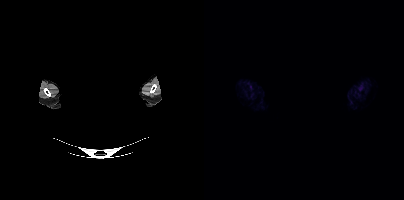
{"modality":"PSMA PET/CT","view":"axial","tracer":"68Ga-PSMA","image_size":[404,200],"boxes_on":"pet_panel","coord_format":"x0,y0,x1,y1","psma_avid_lesions":false,"redaction":"head region blanked (face removed)"}